- Left: CT. Right: PSMA PET, same axial level, 68Ga tracer
- slice position z = -378 mm
- PET matrix 168×168, 4.1 mm in-plane voxel size
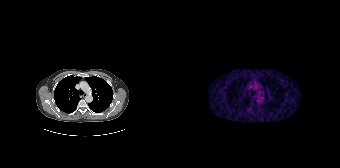
Findings: This slice has no annotated PSMA-avid lesion.